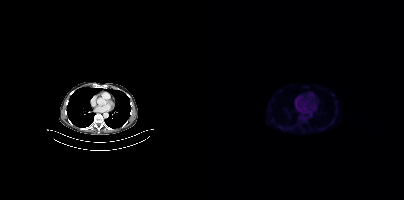
This slice has no annotated PSMA-avid lesion.